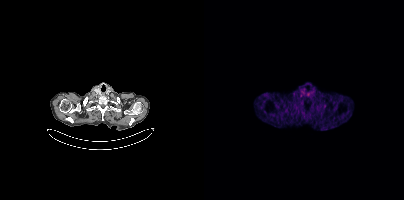
Paired axial CT (left) and PSMA PET (right), 68Ga-PSMA tracer. No tumor lesions annotated on this slice.